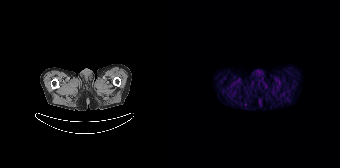
- Two-panel axial: CT | PSMA PET, [68Ga]Ga-PSMA-11 tracer
- PET matrix 168×168, 4.1 mm in-plane voxel size
Findings: No tumor lesions annotated on this slice.